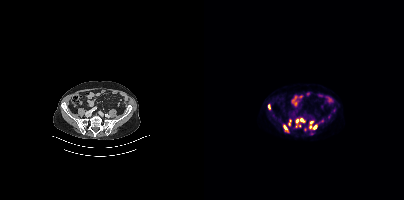
Left: CT. Right: PSMA PET, same axial level, 18F-PSMA tracer. Slice 128 of 413. Coordinates are pixels of the whole 404×200 image, on the PET (right) panel. (showing 6 of 9 foci) PSMA-avid tumor lesion bounding boxes (x0, y0)-(x1, y1): (309, 121)-(317, 129) | (268, 104)-(270, 110) | (300, 118)-(305, 122) | (283, 125)-(287, 130). Small PSMA-avid foci (2 to 4 PET voxels across) near (center x, center y): (297, 120) | (289, 124).